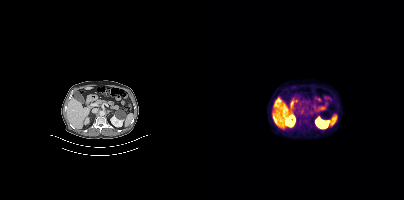
modality: PSMA PET/CT | tracer: 18F | view: axial | PET matrix: 200×200
Negative for PSMA-avid disease on this slice.